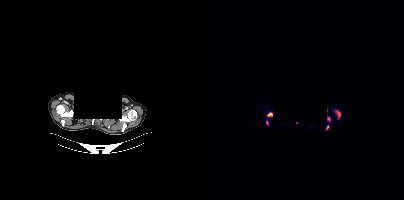
deidentification: privacy mask over head | modality: PSMA PET/CT | tracer: [18F]PSMA-1007 | view: axial | PET matrix: 200×200
Coordinates are pixels of the whole 404×200 image, on the PET (right) panel. PSMA-avid tumor lesion bounding boxes (x0, y0)-(x1, y1): (335, 109)-(340, 118) | (266, 112)-(272, 117) | (266, 120)-(268, 125) | (326, 125)-(328, 129).